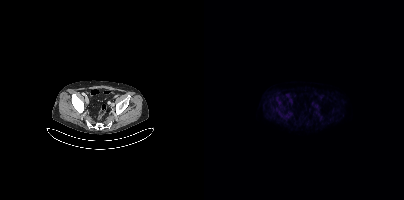
No tumor lesions annotated on this slice.